Two-panel axial: CT | PSMA PET, 18F tracer. Acquired on Siemens Biograph mCT Flow 20. Slice position z = -368 mm. PET matrix 200×200, 4.1 mm in-plane voxel size.
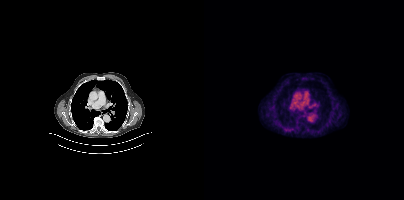
No PSMA-avid tumor lesions on this slice.